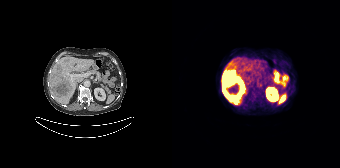
Left: CT. Right: PSMA PET, same axial level, 68Ga tracer.
Coordinates are pixels of the whole 340×168 image, on the PET (right) panel. PSMA-avid tumor lesion bounding boxes:
| # | x0 | y0 | x1 | y1 |
|---|---|---|---|---|
| 1 | 222 | 70 | 244 | 104 |